modality: PSMA PET/CT | tracer: [68Ga]Ga-PSMA-11 | view: axial
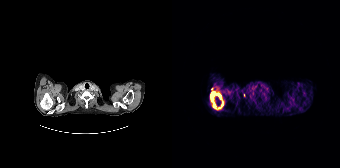
Coordinates are pixels of the whole 340×168 image, on the PET (right) panel. (showing 1 of 2 foci) PSMA-avid tumor lesion bounding box (x0, y0)-(x1, y1): (210, 88)-(224, 109).